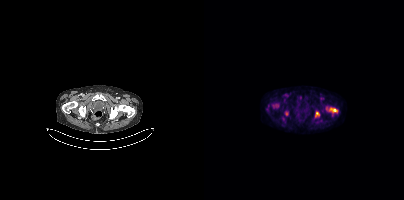
{"modality":"PSMA PET/CT","view":"axial","tracer":"18F","image_size":[404,200],"boxes_on":"pet_panel","coord_format":"x0,y0,x1,y1","lesion_bboxes":[[329,108,337,112],[315,112,319,116]],"small_foci_centers":[[286,113]]}